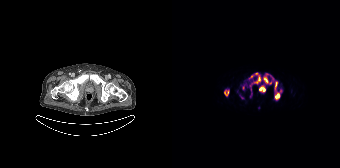
Technique: Paired axial CT (left) and PSMA PET (right), [18F]PSMA-1007 tracer. acquired on Siemens Biograph 64-4R TruePoint. PET matrix 168×168, 4.1 mm in-plane voxel size.
Findings: Coordinates are pixels of the whole 340×168 image, on the PET (right) panel. (showing 8 of 9 foci) PSMA-avid tumor lesion bounding boxes (x0,y0,x1,y1): [274,82,282,99], [262,73,273,84], [247,72,260,91], [224,89,229,96], [242,83,247,89]. Small PSMA-avid foci (2 to 4 PET voxels across) near (center x, center y): (251, 76), (251, 94), (242, 97).